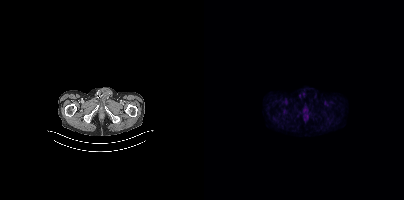
Paired axial CT (left) and PSMA PET (right), 18F tracer. Acquired on Siemens Biograph mCT Flow 20. PET matrix 200×200, 4.1 mm in-plane voxel size. No tumor lesions annotated on this slice.